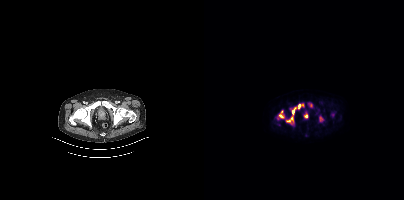
{"modality":"PSMA PET/CT","view":"axial","tracer":"18F","image_size":[404,200],"boxes_on":"pet_panel","coord_format":"x0,y0,x1,y1","lesion_bboxes":[[287,117,293,123],[309,103,312,107],[292,108,295,114],[298,104,300,108],[320,117,322,121],[279,114,283,117]],"small_foci_centers":[[305,115],[302,104],[281,111]]}